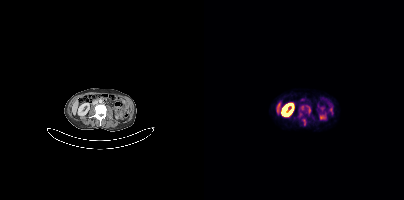
Left: CT. Right: PSMA PET, same axial level, 68Ga-PSMA tracer. Slice position z = -923 mm.
Coordinates are pixels of the whole 404×200 image, on the PET (right) panel. PSMA-avid tumor lesion bounding boxes:
| # | x0 | y0 | x1 | y1 |
|---|---|---|---|---|
| 1 | 303 | 120 | 306 | 125 |
Small PSMA-avid focus (2 to 4 PET voxels across) near (center x, center y): (309, 112).